Two-panel axial: CT | PSMA PET, 18F tracer.
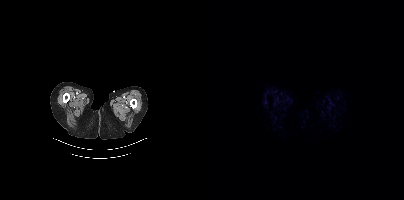
This slice has no annotated PSMA-avid lesion.